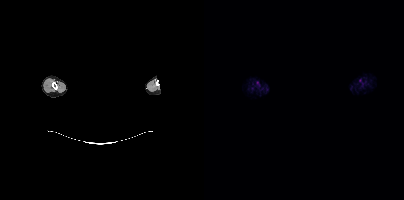
{"modality":"PSMA PET/CT","view":"axial","tracer":"18F","image_size":[404,200],"boxes_on":"pet_panel","coord_format":"x0,y0,x1,y1","psma_avid_lesions":false,"redaction":"privacy mask over head"}